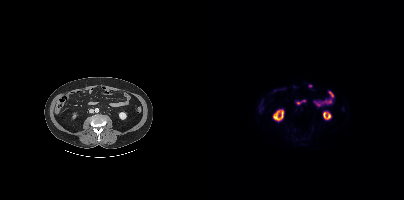
This slice has no annotated PSMA-avid lesion.